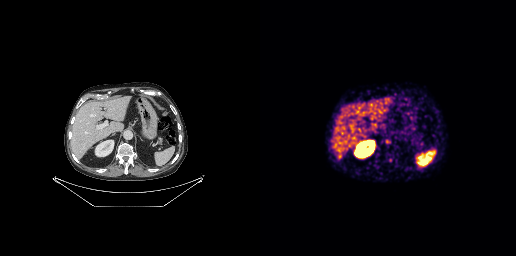
Coordinates are pixels of the whole 516×256 image, on the PET (right) panel. Small PSMA-avid focus (2 to 4 PET voxels across) near (center x, center y): (387, 141). Paired axial CT (left) and PSMA PET (right), 68Ga tracer. Slice 84 of 189.